- Left: CT. Right: PSMA PET, same axial level, [18F]PSMA-1007 tracer
- acquired on Siemens Biograph mCT Flow 20
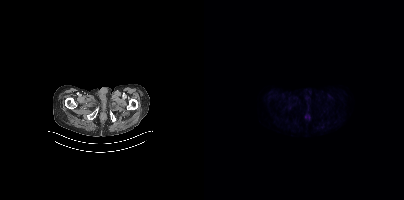
Findings: This slice has no annotated PSMA-avid lesion.